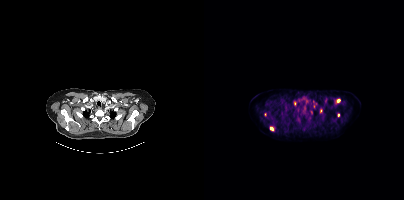
Coordinates are pixels of the whole 404×200 image, on the PET (right) panel. (showing 5 of 8 foci) Small PSMA-avid foci (2 to 4 PET voxels across) near (center x, center y): (271, 128) / (321, 110) / (338, 100) / (295, 104) / (338, 115). Left: CT. Right: PSMA PET, same axial level, 18F tracer. Acquired on Siemens Biograph mCT Flow 20. PET matrix 200×200, 4.1 mm in-plane voxel size.